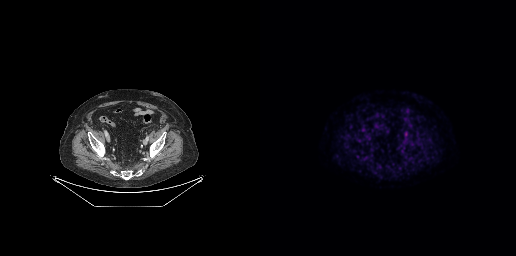
Only PSMA-avid lesion pieces thinner than 2 PET voxels on this slice (not listed).